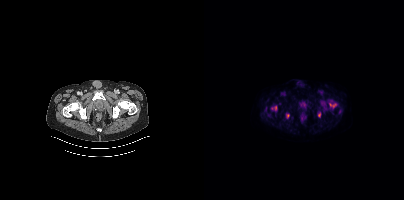
{"modality":"PSMA PET/CT","view":"axial","tracer":"18F-PSMA","image_size":[404,200],"boxes_on":"pet_panel","coord_format":"x0,y0,x1,y1","lesion_bboxes":[[271,106,277,110],[286,114,289,118],[330,103,336,107]],"small_foci_centers":[[319,114],[339,111],[268,113]]}